Paired axial CT (left) and PSMA PET (right), [18F]PSMA-1007 tracer. Slice 307 of 454. PET matrix 200×200, 4.1 mm in-plane voxel size.
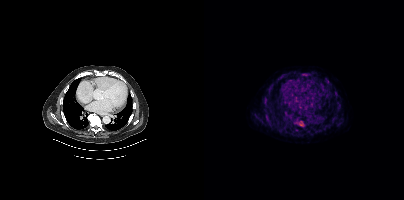
Coordinates are pixels of the whole 404×200 image, on the PET (right) panel. PSMA-avid tumor lesion bounding boxes:
| # | x0 | y0 | x1 | y1 |
|---|---|---|---|---|
| 1 | 299 | 121 | 303 | 125 |
| 2 | 302 | 74 | 307 | 75 |